modality: PSMA PET/CT | tracer: 18F | view: axial
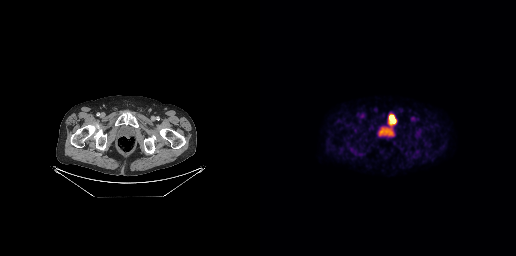
Coordinates are pixels of the whole 516×256 image, on the PET (right) panel. PSMA-avid tumor lesion bounding box (x0, y0)-(x1, y1): (389, 115)-(396, 124).